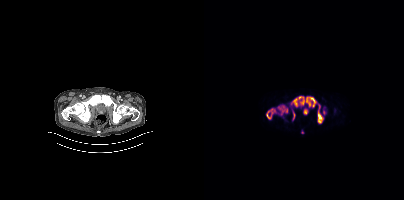
Coordinates are pixels of the whole 404×200 image, on the PET (right) panel. (showing 6 of 9 foci) PSMA-avid tumor lesion bounding boxes (x0,y0,x1,y1): [291,96,304,106] [278,105,288,115] [266,108,276,119] [306,97,315,106] [318,110,323,123] [293,112,294,119].